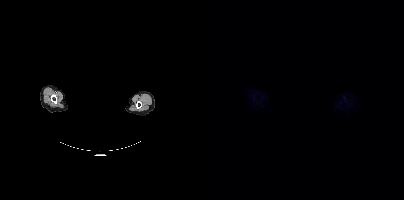
No tumor lesions annotated on this slice. The head region is masked for de-identification. Two-panel axial: CT | PSMA PET, 18F tracer. Slice position z = -204 mm.